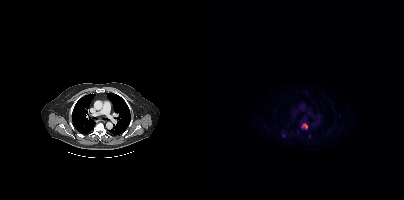
{"image_size":[404,200],"boxes_on":"pet_panel","coord_format":"x0,y0,x1,y1","lesion_bboxes":[[302,124,307,128],[282,133,285,137]],"small_foci_centers":[[309,136]],"modality":"PSMA PET/CT","view":"axial","tracer":"18F-PSMA"}